Two-panel axial: CT | PSMA PET, [18F]PSMA-1007 tracer.
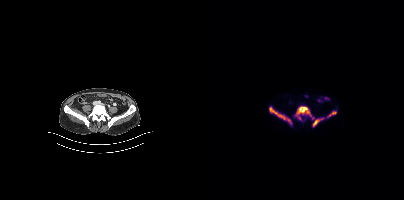
Coordinates are pixels of the whole 404×200 image, on the PET (right) panel. PSMA-avid tumor lesion bounding boxes (x1, y1, x2, y2): x1=295 y1=106 x2=314 y2=119 / x1=269 y1=107 x2=291 y2=124 / x1=312 y1=118 x2=322 y2=126 / x1=328 y1=111 x2=336 y2=116.